- Paired axial CT (left) and PSMA PET (right), [18F]PSMA-1007 tracer
- acquired on Siemens Biograph mCT Flow 20
- slice position z = -1395 mm
- PET matrix 200×200, 4.1 mm in-plane voxel size
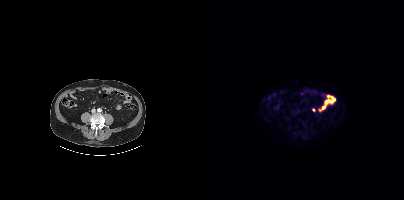
Findings: Negative for PSMA-avid disease on this slice.